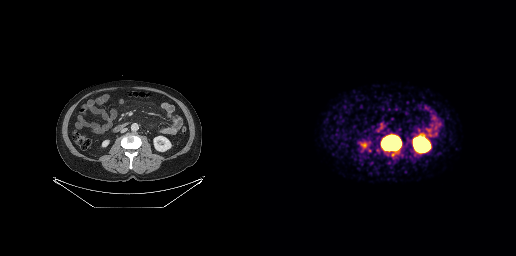
- Left: CT. Right: PSMA PET, same axial level, 68Ga-PSMA tracer
- slice 116 of 263
- PET matrix 256×256, 2.7 mm in-plane voxel size
Findings: Coordinates are pixels of the whole 516×256 image, on the PET (right) panel. PSMA-avid tumor lesion bounding box (x0, y0)-(x1, y1): (381, 135)-(400, 150).